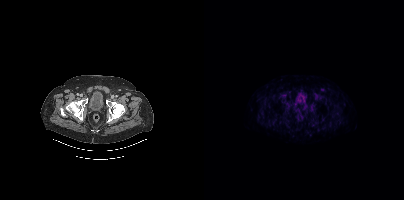
modality: PSMA PET/CT | tracer: [18F]PSMA-1007 | view: axial | PET matrix: 200×200
Coordinates are pixels of the whole 404×200 image, on the PET (right) panel. Small PSMA-avid focus (2 to 4 PET voxels across) near (center x, center y): (322, 89).